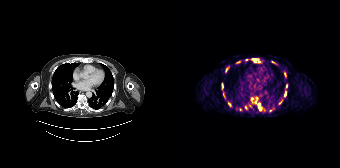
{"image_size":[340,168],"boxes_on":"pet_panel","coord_format":"x0,y0,x1,y1","partial":true,"lesion_bboxes":[[258,103,261,110],[252,58,260,62],[223,92,225,98],[225,67,228,71],[284,92,286,96],[236,61,240,63],[279,100,282,104]],"small_foci_centers":[[246,107],[285,74],[229,103],[256,98],[239,109],[246,59],[251,99],[250,106]],"modality":"PSMA PET/CT","view":"axial","tracer":"[68Ga]Ga-PSMA-11"}